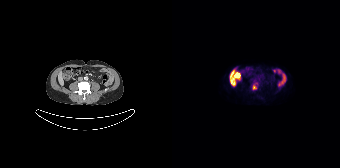
Two-panel axial: CT | PSMA PET, 18F tracer. Acquired on Siemens Biograph 64-4R TruePoint. Coordinates are pixels of the whole 340×168 image, on the PET (right) panel. (showing 1 of 2 foci) PSMA-avid tumor lesion bounding box (x0,y0,x1,y1): [252,84,256,89].